Left: CT. Right: PSMA PET, same axial level, 18F-PSMA tracer. PET matrix 256×256, 2.7 mm in-plane voxel size.
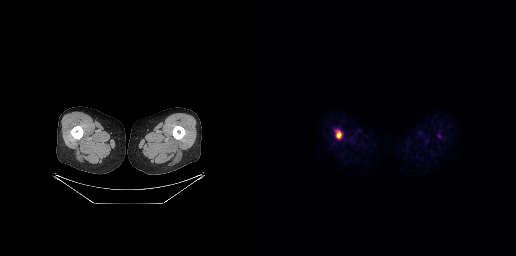
Coordinates are pixels of the whole 516×256 image, on the PET (right) panel. PSMA-avid tumor lesion bounding box (x0, y0)-(x1, y1): (336, 131)-(341, 138).